Left: CT. Right: PSMA PET, same axial level, 18F tracer. Acquired on Siemens Biograph mCT Flow 20. Slice position z = 236 mm.
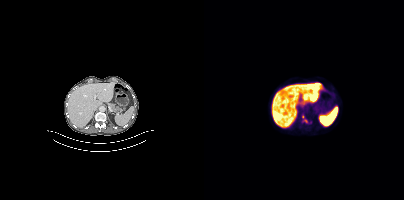
Coordinates are pixels of the whole 404×200 image, on the PET (right) panel. PSMA-avid tumor lesion bounding boxes:
| # | x0 | y0 | x1 | y1 |
|---|---|---|---|---|
| 1 | 302 | 115 | 307 | 122 |